Technique: Two-panel axial: CT | PSMA PET, [68Ga]Ga-PSMA-11 tracer.
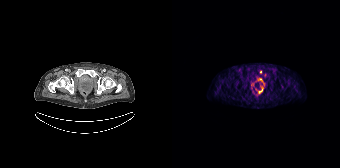
Findings: Coordinates are pixels of the whole 340×168 image, on the PET (right) panel. (showing 2 of 3 foci) PSMA-avid tumor lesion bounding box (x1, y1, x2, y2): x1=258 y1=88 x2=263 y2=93. Small PSMA-avid focus (2 to 4 PET voxels across) near (center x, center y): (260, 71).